Two-panel axial: CT | PSMA PET, 18F-PSMA tracer. Acquired on Siemens Biograph mCT Flow 20. Slice 221 of 373.
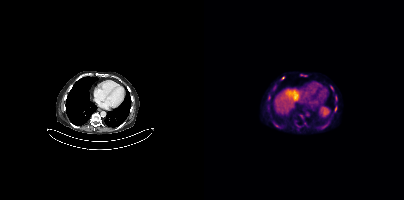
Coordinates are pixels of the whole 404×200 image, on the PET (right) panel. PSMA-avid tumor lesion bounding boxes (partial; 1 more focus not listed):
| # | x0 | y0 | x1 | y1 |
|---|---|---|---|---|
| 1 | 274 | 123 | 279 | 127 |
| 2 | 300 | 74 | 307 | 76 |
| 3 | 335 | 106 | 336 | 111 |
Small PSMA-avid foci (2 to 4 PET voxels across) near (center x, center y): (301, 116); (283, 78); (332, 88).